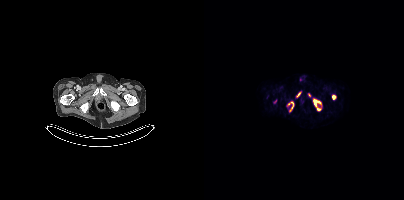
modality: PSMA PET/CT | tracer: 18F-PSMA | view: axial
Coordinates are pixels of the whole 404×200 image, on the PET (right) panel. (showing 4 of 5 foci) PSMA-avid tumor lesion bounding boxes (x0, y0)-(x1, y1): (313, 99)-(321, 110) / (288, 102)-(293, 111) / (332, 95)-(335, 99) / (297, 92)-(300, 96).